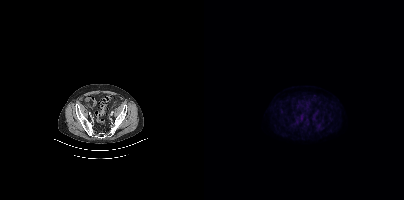
Technique: Left: CT. Right: PSMA PET, same axial level, 18F tracer.
Findings: Negative for PSMA-avid disease on this slice.